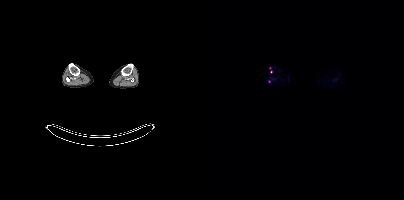
{"modality":"PSMA PET/CT","view":"axial","tracer":"18F","image_size":[404,200],"boxes_on":"pet_panel","coord_format":"x0,y0,x1,y1","partial":true,"lesion_bboxes":[],"small_foci_centers":[[269,81]]}